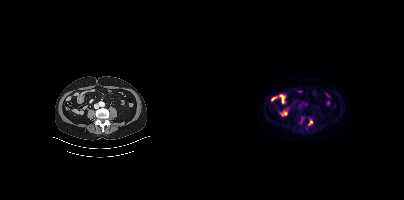
{"image_size":[404,200],"boxes_on":"pet_panel","coord_format":"x0,y0,x1,y1","lesion_bboxes":[],"small_foci_centers":[[310,122]],"modality":"PSMA PET/CT","view":"axial","tracer":"18F-PSMA"}